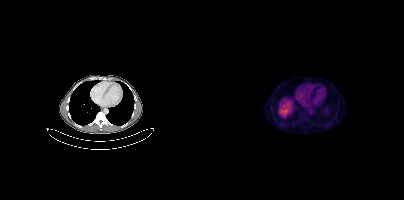
No PSMA-avid tumor lesions on this slice.
modality: PSMA PET/CT | tracer: [18F]PSMA-1007 | view: axial | PET matrix: 200×200